Paired axial CT (left) and PSMA PET (right), 68Ga tracer. Acquired on Siemens Biograph mCT Flow 20. Slice position z = 441 mm. PET matrix 200×200, 4.1 mm in-plane voxel size.
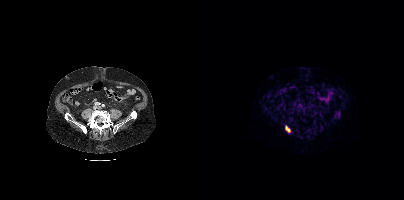
Coordinates are pixels of the whole 404×200 image, on the PET (right) panel. PSMA-avid tumor lesion bounding boxes:
| # | x0 | y0 | x1 | y1 |
|---|---|---|---|---|
| 1 | 285 | 126 | 290 | 132 |